Technique: Left: CT. Right: PSMA PET, same axial level, 18F-PSMA tracer.
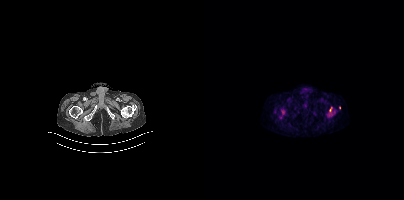
Findings: Coordinates are pixels of the whole 404×200 image, on the PET (right) panel. (showing 4 of 5 foci) PSMA-avid tumor lesion bounding boxes (x0, y0)-(x1, y1): (329, 107)-(332, 116) | (281, 110)-(284, 114). Small PSMA-avid foci (2 to 4 PET voxels across) near (center x, center y): (339, 107) | (281, 117).